- Two-panel axial: CT | PSMA PET, [18F]PSMA-1007 tracer
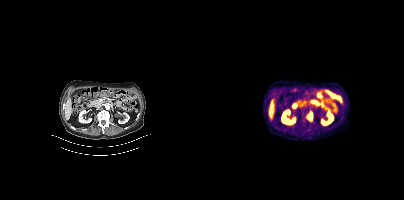
Findings: Coordinates are pixels of the whole 404×200 image, on the PET (right) panel. PSMA-avid tumor lesion bounding box (x0, y0)-(x1, y1): (308, 113)-(312, 120).